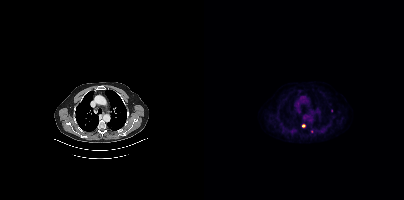
{"modality":"PSMA PET/CT","view":"axial","tracer":"18F","image_size":[404,200],"boxes_on":"pet_panel","coord_format":"x0,y0,x1,y1","partial":true,"lesion_bboxes":[],"small_foci_centers":[[303,126]]}